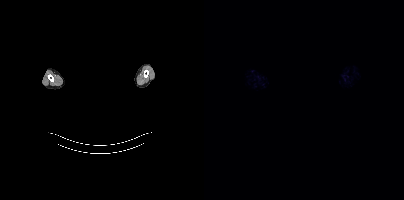
{"modality":"PSMA PET/CT","view":"axial","tracer":"18F","image_size":[404,200],"boxes_on":"pet_panel","coord_format":"x0,y0,x1,y1","deidentification":"facial region redacted","psma_avid_lesions":false}